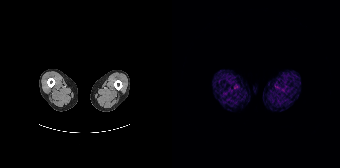
{"modality":"PSMA PET/CT","view":"axial","tracer":"68Ga-PSMA","image_size":[340,168],"boxes_on":"pet_panel","coord_format":"x0,y0,x1,y1","psma_avid_lesions":false}